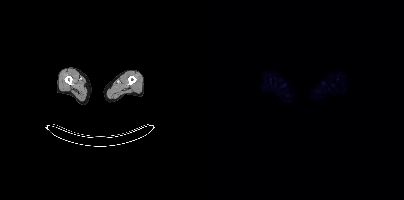
No tumor lesions annotated on this slice. Two-panel axial: CT | PSMA PET, 18F tracer. Slice position z = -1177 mm.